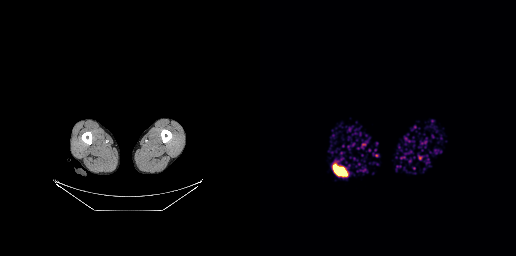
This slice has no annotated PSMA-avid lesion. Paired axial CT (left) and PSMA PET (right), 68Ga tracer. Slice 2 of 263.